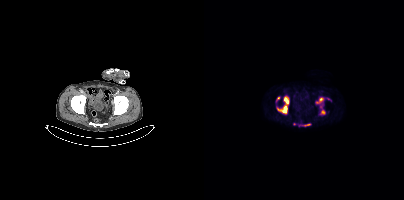
Coordinates are pixels of the whole 404×200 image, on the PET (right) panel. PSMA-avid tumor lesion bounding boxes (partial; 1 more focus not listed):
| # | x0 | y0 | x1 | y1 |
|---|---|---|---|---|
| 1 | 276 | 95 | 289 | 114 |
| 2 | 316 | 97 | 323 | 103 |
| 3 | 320 | 106 | 325 | 114 |
| 4 | 276 | 96 | 280 | 102 |
| 5 | 302 | 124 | 310 | 126 |
Small PSMA-avid focus (2 to 4 PET voxels across) near (center x, center y): (294, 123).
Two-panel axial: CT | PSMA PET, 18F tracer. PET matrix 200×200, 4.1 mm in-plane voxel size.